Two-panel axial: CT | PSMA PET, 18F tracer. Acquired on Siemens Biograph mCT Flow 20.
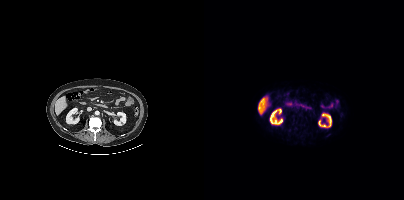
No tumor lesions annotated on this slice.